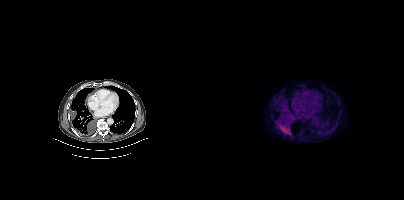
Coordinates are pixels of the whole 404×200 image, on the PET (right) panel. PSMA-avid tumor lesion bounding boxes:
| # | x0 | y0 | x1 | y1 |
|---|---|---|---|---|
| 1 | 277 | 122 | 291 | 135 |
Left: CT. Right: PSMA PET, same axial level, 18F-PSMA tracer. Acquired on Siemens Biograph mCT Flow 20. Slice position z = -1078 mm. PET matrix 200×200, 4.1 mm in-plane voxel size.